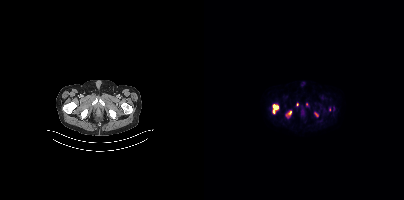
Coordinates are pixels of the whole 404×200 image, on the PET (right) panel. (showing 5 of 6 foci) PSMA-avid tumor lesion bounding boxes (x0, y0)-(x1, y1): (273, 104)-(278, 113); (286, 111)-(291, 117); (314, 112)-(318, 116). Small PSMA-avid foci (2 to 4 PET voxels across) near (center x, center y): (329, 109); (297, 104).